modality: PSMA PET/CT | tracer: 18F-PSMA | view: axial | PET matrix: 200×200
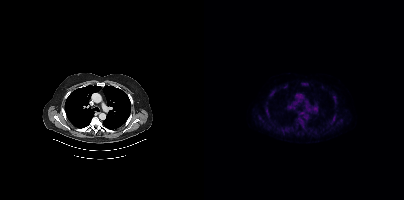
Coordinates are pixels of the whole 404×200 image, on the PET (right) panel. (showing 10 of 16 foci) PSMA-avid tumor lesion bounding boxes (x0, y0)-(x1, y1): (297, 119)-(302, 125) / (303, 82)-(307, 86) / (271, 122)-(275, 127). Small PSMA-avid foci (2 to 4 PET voxels across) near (center x, center y): (334, 97) / (273, 90) / (296, 125) / (267, 110) / (271, 96) / (268, 114) / (323, 129).